Technique: Two-panel axial: CT | PSMA PET, 18F-PSMA tracer. PET matrix 200×200, 4.1 mm in-plane voxel size.
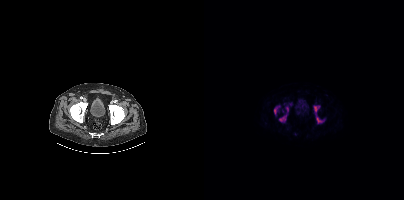
Findings: Coordinates are pixels of the whole 404×200 image, on the PET (right) panel. (showing 3 of 4 foci) PSMA-avid tumor lesion bounding boxes (x0,y0,x1,y1): [313,105,324,123], [279,107,288,121], [274,105,280,115].